modality: PSMA PET/CT | tracer: 18F-PSMA | view: axial | PET matrix: 200×200
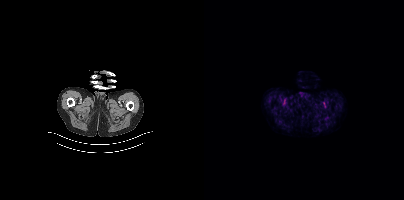
No tumor lesions annotated on this slice.